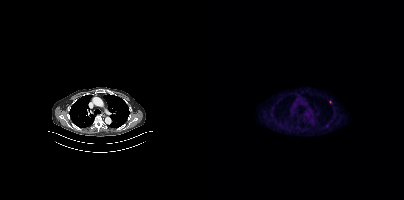
Left: CT. Right: PSMA PET, same axial level, 18F tracer. Slice 296 of 389. Coordinates are pixels of the whole 404×200 image, on the PET (right) panel. Small PSMA-avid foci (2 to 4 PET voxels across) near (center x, center y): (327, 125); (330, 102).